Technique: Left: CT. Right: PSMA PET, same axial level, [18F]PSMA-1007 tracer. PET matrix 200×200, 4.1 mm in-plane voxel size.
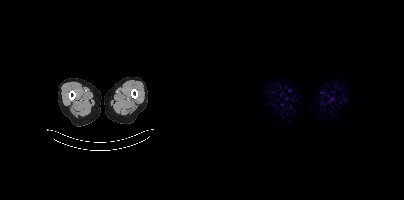
Findings: Negative for PSMA-avid disease on this slice.